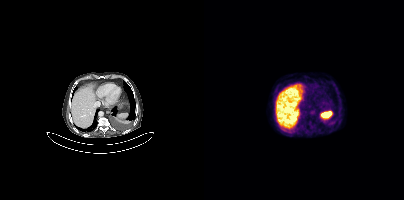
No tumor lesions annotated on this slice. Left: CT. Right: PSMA PET, same axial level, 18F tracer. PET matrix 200×200, 4.1 mm in-plane voxel size.